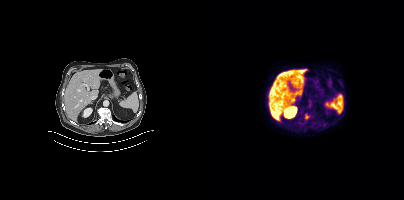
Coordinates are pixels of the whole 404×200 image, on the PET (right) panel. Small PSMA-avid focus (2 to 4 PET voxels across) near (center x, center y): (306, 116).